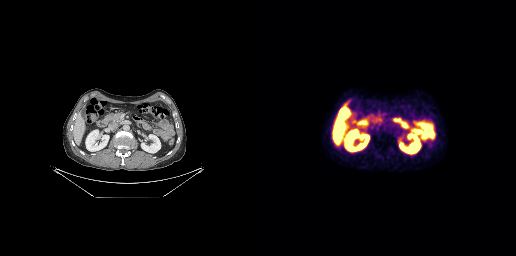
- Two-panel axial: CT | PSMA PET, 18F tracer
Findings: This slice has no annotated PSMA-avid lesion.